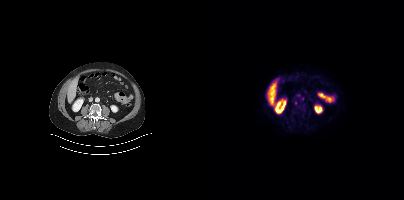
Technique: Two-panel axial: CT | PSMA PET, [18F]PSMA-1007 tracer. PET matrix 200×200, 4.1 mm in-plane voxel size.
Findings: Negative for PSMA-avid disease on this slice.